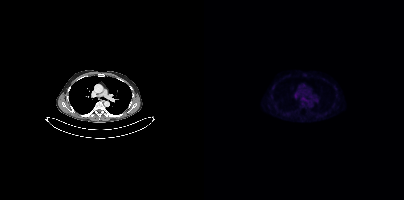
{"modality":"PSMA PET/CT","view":"axial","tracer":"18F-PSMA","image_size":[404,200],"boxes_on":"pet_panel","coord_format":"x0,y0,x1,y1","lesion_bboxes":[],"small_foci_centers":[[325,113]]}